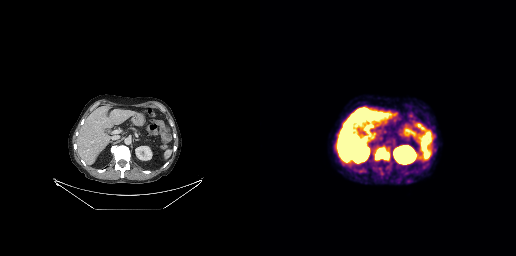
{"modality":"PSMA PET/CT","view":"axial","tracer":"18F-PSMA","image_size":[516,256],"boxes_on":"pet_panel","coord_format":"x0,y0,x1,y1","lesion_bboxes":[[375,147,389,160]]}